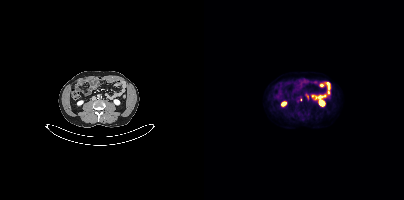
Coordinates are pixels of the whole 404×200 image, on the PET (right) panel. (showing 1 of 2 foci) Small PSMA-avid focus (2 to 4 PET voxels across) near (center x, center y): (307, 97).